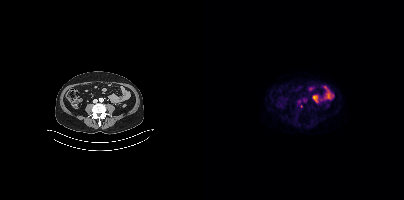
Only PSMA-avid lesion pieces thinner than 2 PET voxels on this slice (not listed).